modality: PSMA PET/CT | tracer: 18F-PSMA | view: axial
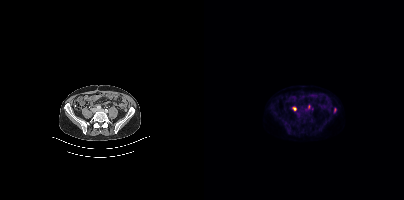
Coordinates are pixels of the whole 404×200 image, on the PET (right) panel. PSMA-avid tumor lesion bounding box (x1, y1, x2, y2): x1=334 y1=108 x2=336 y2=112. Small PSMA-avid foci (2 to 4 PET voxels across) near (center x, center y): (294, 108) / (308, 107).